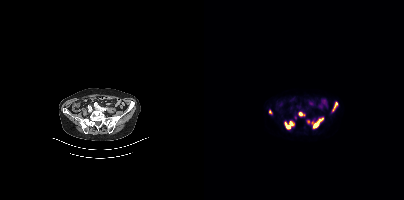
Technique: Left: CT. Right: PSMA PET, same axial level, 68Ga tracer. acquired on Siemens Biograph mCT Flow 20.
Findings: Coordinates are pixels of the whole 404×200 image, on the PET (right) panel. (showing 6 of 7 foci) PSMA-avid tumor lesion bounding boxes (x1, y1, x2, y2): x1=311 y1=117 x2=323 y2=127 / x1=285 y1=121 x2=292 y2=128 / x1=333 y1=102 x2=337 y2=110 / x1=298 y1=112 x2=304 y2=115. Small PSMA-avid foci (2 to 4 PET voxels across) near (center x, center y): (270, 111) / (295, 117).